Paired axial CT (left) and PSMA PET (right), 18F tracer. Acquired on Siemens Biograph mCT Flow 20. Slice 81 of 367.
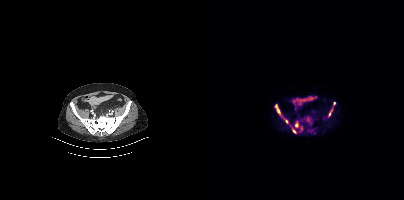
Coordinates are pixels of the whole 404×200 image, on the PET (right) panel. PSMA-avid tumor lesion bounding boxes (x0,y0,x1,y1): [275,104,280,114], [293,129,295,133]. Small PSMA-avid foci (2 to 4 PET voxels across) near (center x, center y): (296, 124), (329, 113), (286, 121), (334, 103).